modality: PSMA PET/CT | tracer: [18F]PSMA-1007 | view: axial | PET matrix: 168×168
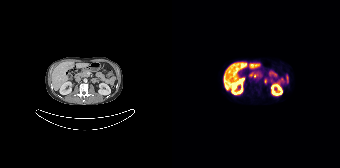
This slice has no annotated PSMA-avid lesion.